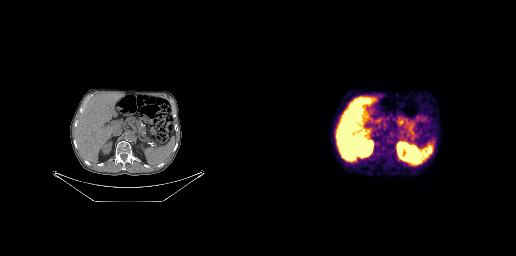
Findings: This slice has no annotated PSMA-avid lesion.
Technique: Left: CT. Right: PSMA PET, same axial level, 68Ga-PSMA tracer. acquired on GE Discovery 690. PET matrix 256×256, 2.7 mm in-plane voxel size.